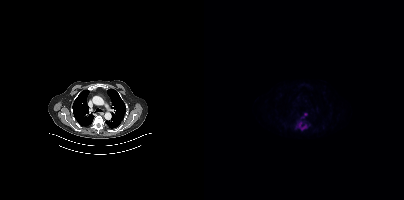
Coordinates are pixels of the whole 404×200 image, on the PET (right) panel. PSMA-avid tumor lesion bounding boxes (partial; 2 more foci not listed):
| # | x0 | y0 | x1 | y1 |
|---|---|---|---|---|
| 1 | 295 | 121 | 307 | 130 |
Paired axial CT (left) and PSMA PET (right), [18F]PSMA-1007 tracer. Slice position z = -534 mm. PET matrix 200×200, 4.1 mm in-plane voxel size.